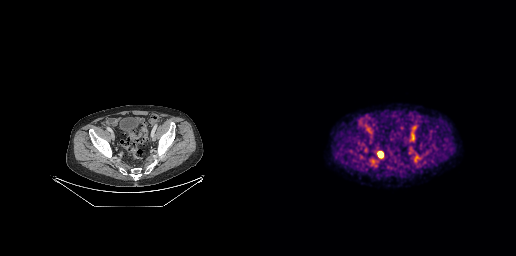
{"image_size":[516,256],"boxes_on":"pet_panel","coord_format":"x0,y0,x1,y1","lesion_bboxes":[[378,151,383,157]],"modality":"PSMA PET/CT","view":"axial","tracer":"18F-PSMA"}